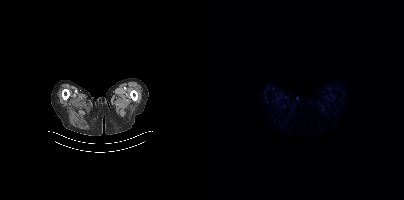
No PSMA-avid tumor lesions on this slice.